- Paired axial CT (left) and PSMA PET (right), 18F-PSMA tracer
- PET matrix 200×200, 4.1 mm in-plane voxel size
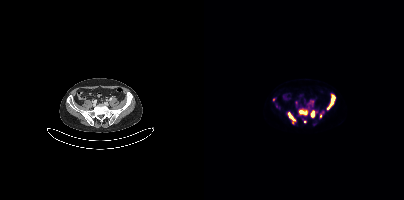
Findings: Coordinates are pixels of the whole 404×200 image, on the PET (right) panel. PSMA-avid tumor lesion bounding boxes (x0,y0,x1,y1): [299,109,307,115] [288,113,296,124] [311,110,315,116] [331,96,334,104]. Small PSMA-avid foci (2 to 4 PET voxels across) near (center x, center y): (305, 121) (273, 99) (320, 115) (328, 107).